modality: PSMA PET/CT | tracer: 18F | view: axial
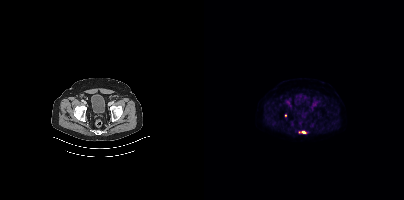
Coordinates are pixels of the whole 404×200 image, on the PET (right) panel. PSMA-avid tumor lesion bounding box (x0, y0)-(x1, y1): (298, 130)-(306, 133).